Technique: Two-panel axial: CT | PSMA PET, [18F]PSMA-1007 tracer. slice position z = -820 mm. PET matrix 200×200, 4.1 mm in-plane voxel size.
Note: A rectangular block over the head has been blanked out for de-identification.
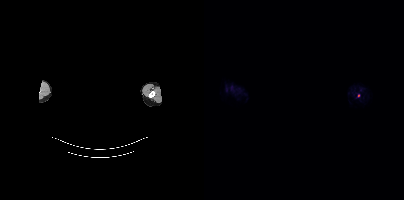
Findings: Coordinates are pixels of the whole 404×200 image, on the PET (right) panel. Small PSMA-avid focus (2 to 4 PET voxels across) near (center x, center y): (358, 95).